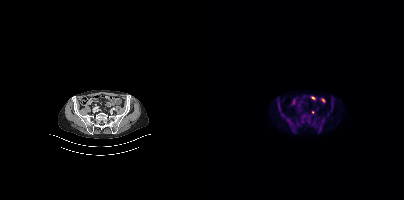
modality: PSMA PET/CT | tracer: [18F]PSMA-1007 | view: axial
Coordinates are pixels of the whole 404×200 image, on the PET (right) panel. Small PSMA-avid focus (2 to 4 PET voxels across) near (center x, center y): (312, 112).